modality: PSMA PET/CT | tracer: [18F]PSMA-1007 | view: axial
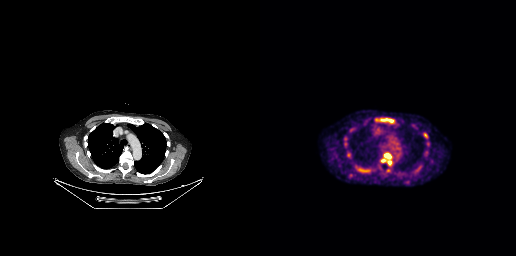
Coordinates are pixels of the whole 516×256 image, on the PET (right) panel. PSMA-avid tumor lesion bounding boxes (x0,y0,x1,y1): [381,153,391,163]; [380,118,393,122].